Technique: Paired axial CT (left) and PSMA PET (right), 18F-PSMA tracer. acquired on Siemens Biograph mCT Flow 20.
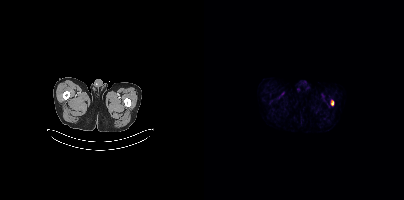
Findings: Coordinates are pixels of the whole 404×200 image, on the PET (right) panel. PSMA-avid tumor lesion bounding box (x0,y0,x1,y1): [331,100,333,105].